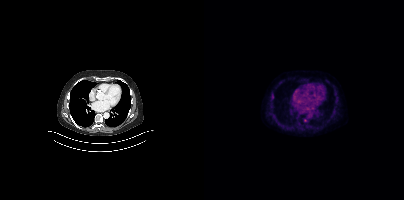
Findings: Coordinates are pixels of the whole 404×200 image, on the PET (right) panel. Small PSMA-avid focus (2 to 4 PET voxels across) near (center x, center y): (305, 120).
- Two-panel axial: CT | PSMA PET, [18F]PSMA-1007 tracer
- acquired on Siemens Biograph mCT Flow 20
- slice 231 of 356